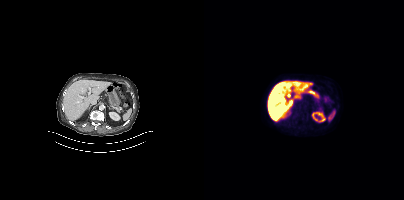
This slice has no annotated PSMA-avid lesion.